modality: PSMA PET/CT | tracer: [18F]PSMA-1007 | view: axial
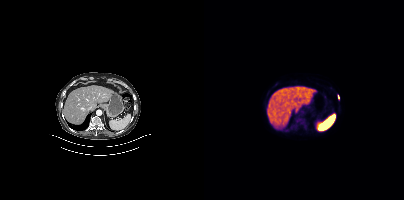
Coordinates are pixels of the whole 404×200 image, on the PET (right) panel. Small PSMA-avid focus (2 to 4 PET voxels across) near (center x, center y): (338, 96).